Left: CT. Right: PSMA PET, same axial level, [18F]PSMA-1007 tracer. Slice 312 of 454. PET matrix 200×200, 4.1 mm in-plane voxel size.
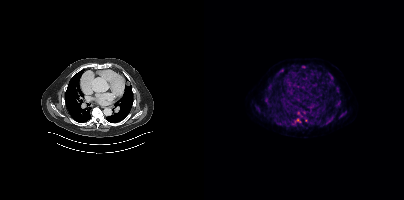
Coordinates are pixels of the whole 404×200 image, on the PET (right) panel. (showing 15 of 16 foci) PSMA-avid tumor lesion bounding boxes (x0,y0,x1,y1): [297,111,305,118]; [328,73,334,84]; [326,119,331,124]; [264,96,268,101]; [336,99,340,104]; [331,113,336,119]; [278,69,283,74]; [292,121,295,125]; [267,90,271,93]. Small PSMA-avid foci (2 to 4 PET voxels across) near (center x, center y): (271, 115); (343, 114); (337, 87); (306, 120); (257, 109); (303, 66).